Technique: Paired axial CT (left) and PSMA PET (right), 18F tracer. acquired on Siemens Biograph mCT Flow 20. slice 129 of 429. PET matrix 200×200, 4.1 mm in-plane voxel size.
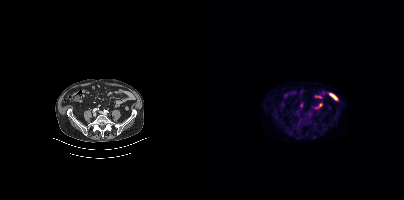
Findings: Negative for PSMA-avid disease on this slice.